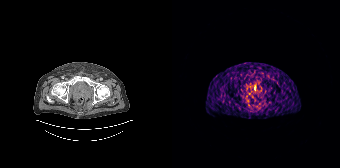
Findings: Only PSMA-avid lesion pieces thinner than 2 PET voxels on this slice (not listed).
- Paired axial CT (left) and PSMA PET (right), 68Ga tracer
- slice 47 of 195